Technique: Two-panel axial: CT | PSMA PET, 68Ga tracer. slice 233 of 411. PET matrix 200×200, 4.1 mm in-plane voxel size.
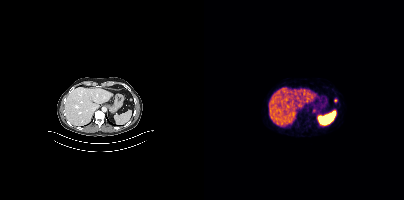
Findings: Coordinates are pixels of the whole 404×200 image, on the PET (right) panel. Small PSMA-avid foci (2 to 4 PET voxels across) near (center x, center y): (335, 100) / (313, 110).